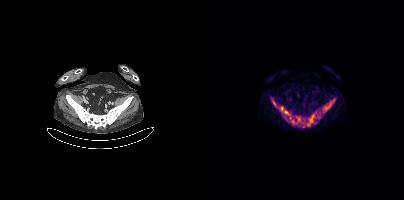
{"modality":"PSMA PET/CT","view":"axial","tracer":"[18F]PSMA-1007","image_size":[404,200],"boxes_on":"pet_panel","coord_format":"x0,y0,x1,y1","lesion_bboxes":[[287,116,315,127],[271,97,278,107],[323,102,331,110]],"small_foci_centers":[[286,112],[281,108]]}